Technique: Paired axial CT (left) and PSMA PET (right), 18F tracer. slice position z = -318 mm. PET matrix 200×200, 4.1 mm in-plane voxel size.
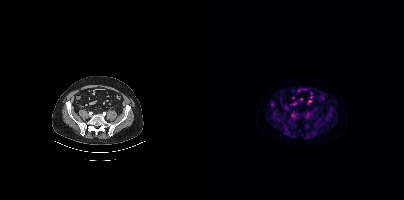
Findings: This slice has no annotated PSMA-avid lesion.